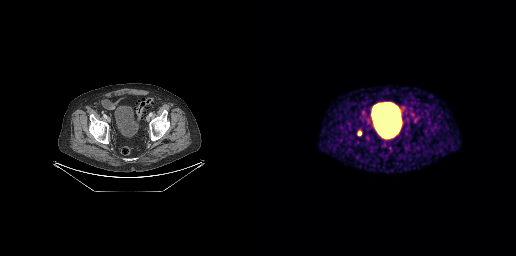
Coordinates are pixels of the whole 516×256 image, on the PET (right) panel. PSMA-avid tumor lesion bounding box (x1, y1, x2, y2): x1=358 y1=131 x2=361 y2=135.